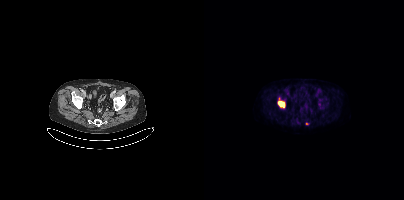
Coordinates are pixels of the whole 404×200 image, on the PET (right) panel. (showing 2 of 3 foci) PSMA-avid tumor lesion bounding box (x1, y1, x2, y2): x1=278 y1=101 x2=285 y2=107. Small PSMA-avid focus (2 to 4 PET voxels across) near (center x, center y): (307, 123).